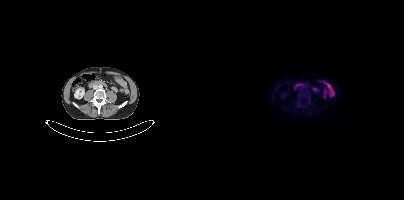
{"modality":"PSMA PET/CT","view":"axial","tracer":"18F","image_size":[404,200],"boxes_on":"pet_panel","coord_format":"x0,y0,x1,y1","psma_avid_lesions":false}